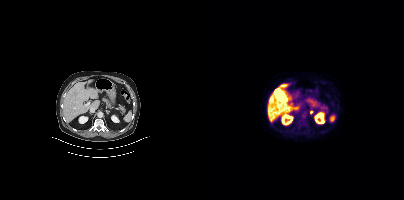
Two-panel axial: CT | PSMA PET, [18F]PSMA-1007 tracer. Slice position z = -500 mm. Coordinates are pixels of the whole 404×200 image, on the PET (right) panel. Small PSMA-avid focus (2 to 4 PET voxels across) near (center x, center y): (311, 112).